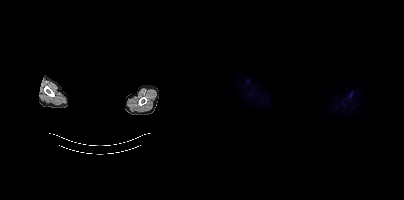
This slice has no annotated PSMA-avid lesion.
redaction: face masked with black rectangle | modality: PSMA PET/CT | tracer: 18F | view: axial | PET matrix: 200×200